modality: PSMA PET/CT | tracer: [68Ga]Ga-PSMA-11 | view: axial | PET matrix: 256×256
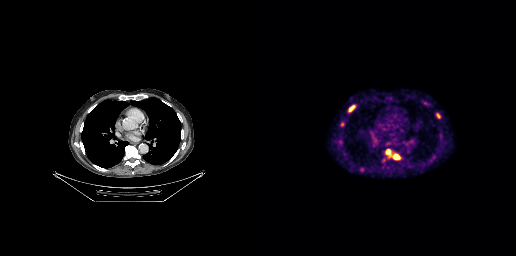
Coordinates are pixels of the whole 516×256 image, on the PET (right) panel. PSMA-avid tumor lesion bounding boxes (x0, y0)-(x1, y1): (349, 105)-(354, 111) | (340, 122)-(344, 126) | (386, 149)-(390, 153) | (394, 155)-(398, 159). Small PSMA-avid focus (2 to 4 PET voxels across) near (center x, center y): (438, 115).